Paired axial CT (left) and PSMA PET (right), 18F tracer. PET matrix 200×200, 4.1 mm in-plane voxel size.
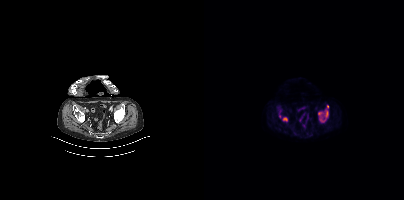
Coordinates are pixels of the whole 404×200 image, on the PET (right) panel. PSMA-avid tumor lesion bounding boxes:
| # | x0 | y0 | x1 | y1 |
|---|---|---|---|---|
| 1 | 318 | 105 | 328 | 122 |
| 2 | 282 | 117 | 287 | 121 |
Small PSMA-avid foci (2 to 4 PET voxels across) near (center x, center y): (280, 116); (279, 111).